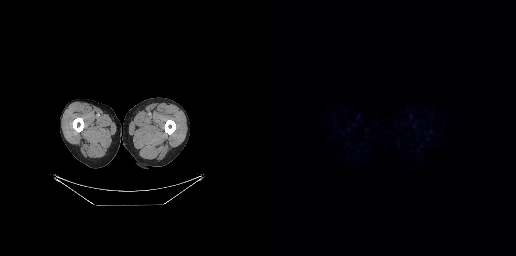
Left: CT. Right: PSMA PET, same axial level, 18F tracer. Acquired on GE Discovery 690. Slice 13 of 263. PET matrix 256×256, 2.7 mm in-plane voxel size. This slice has no annotated PSMA-avid lesion.